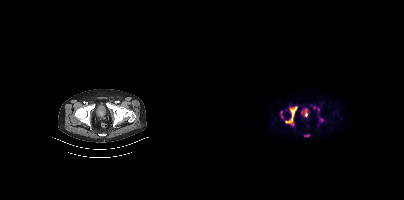
Coordinates are pixels of the whole 404×200 image, on the PET (right) panel. PSMA-avid tumor lesion bounding boxes (x1, y1, x2, y2): x1=286 y1=107 x2=296 y2=124; x1=305 y1=112 x2=307 y2=116. Small PSMA-avid foci (2 to 4 PET voxels across) near (center x, center y): (314, 107); (321, 119). Two-panel axial: CT | PSMA PET, 18F tracer. Acquired on Siemens Biograph mCT Flow 20. Slice 45 of 367.